Left: CT. Right: PSMA PET, same axial level, 18F tracer. Slice 2 of 403. PET matrix 200×200, 4.1 mm in-plane voxel size.
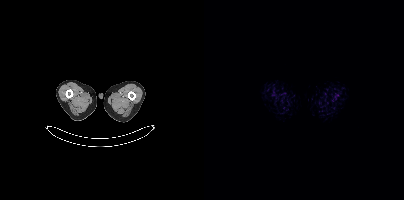
No tumor lesions annotated on this slice.